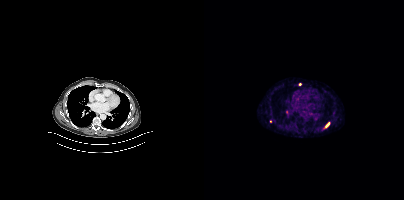
{"image_size":[404,200],"boxes_on":"pet_panel","coord_format":"x0,y0,x1,y1","partial":true,"lesion_bboxes":[[326,123,329,127]],"modality":"PSMA PET/CT","view":"axial","tracer":"68Ga-PSMA"}